De-identified by setting a box covering the face to black before release. Two-panel axial: CT | PSMA PET, 18F-PSMA tracer. Slice 153 of 165. PET matrix 168×168, 4.1 mm in-plane voxel size.
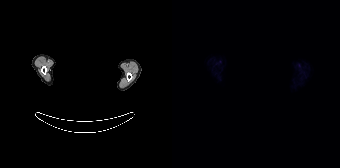
No PSMA-avid tumor lesions on this slice.